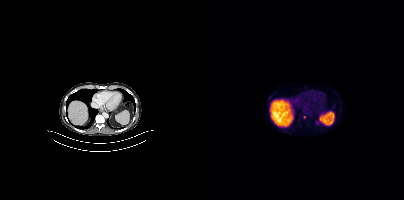
Coordinates are pixels of the whole 404×200 image, on the PET (right) panel. Small PSMA-avid focus (2 to 4 PET voxels across) near (center x, center y): (304, 117).